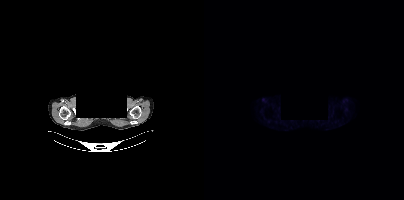
Left: CT. Right: PSMA PET, same axial level, [18F]PSMA-1007 tracer. Slice position z = -312 mm. A rectangular block over the head has been blanked out for de-identification. This slice has no annotated PSMA-avid lesion.